modality: PSMA PET/CT | tracer: [18F]PSMA-1007 | view: axial
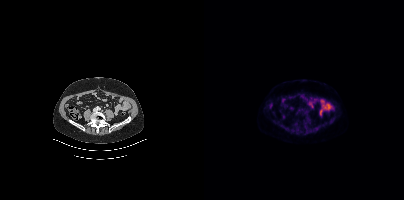
Negative for PSMA-avid disease on this slice.